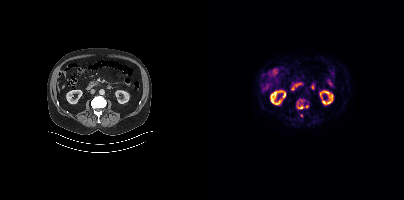
Findings: Coordinates are pixels of the whole 404×200 image, on the PET (right) panel. PSMA-avid tumor lesion bounding box (x0,y0,x1,y1): [297,102,303,109]. Small PSMA-avid foci (2 to 4 PET voxels across) near (center x, center y): (306, 106), (301, 100), (301, 115).
- Two-panel axial: CT | PSMA PET, [18F]PSMA-1007 tracer